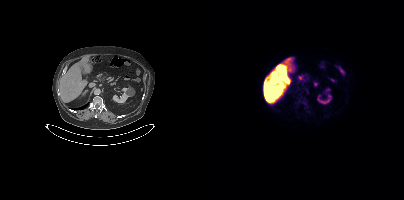
Only PSMA-avid lesion pieces thinner than 2 PET voxels on this slice (not listed). Paired axial CT (left) and PSMA PET (right), 18F-PSMA tracer. Acquired on Siemens Biograph mCT Flow 20. Slice position z = -527 mm.